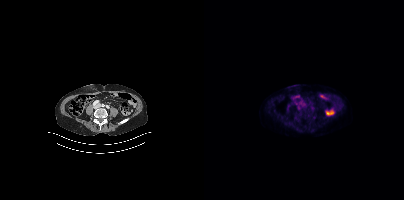
This slice has no annotated PSMA-avid lesion. Two-panel axial: CT | PSMA PET, 18F-PSMA tracer. Acquired on Siemens Biograph mCT Flow 20. Slice 139 of 423.